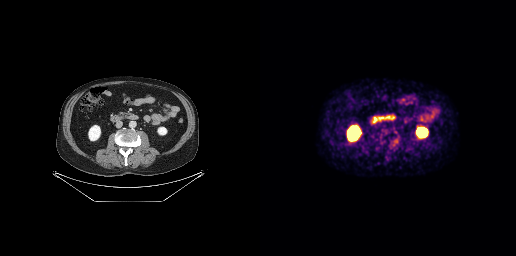
Paired axial CT (left) and PSMA PET (right), 18F-PSMA tracer. Coordinates are pixels of the whole 516×256 image, on the PET (right) panel. PSMA-avid tumor lesion bounding box (x1, y1, x2, y2): x1=382 y1=129 x2=387 y2=132.